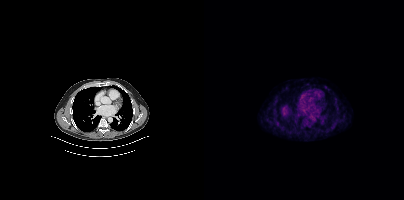
Technique: Paired axial CT (left) and PSMA PET (right), [18F]PSMA-1007 tracer. PET matrix 200×200, 4.1 mm in-plane voxel size.
Findings: No tumor lesions annotated on this slice.